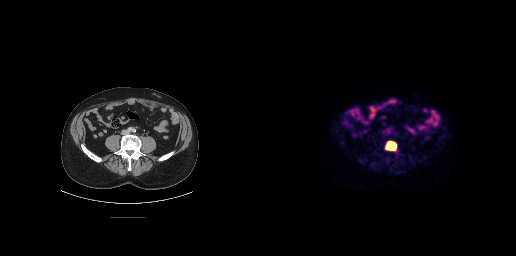
Paired axial CT (left) and PSMA PET (right), 18F-PSMA tracer. Acquired on GE Discovery 690.
Coordinates are pixels of the whole 516×256 image, on the PET (right) panel. PSMA-avid tumor lesion bounding boxes:
| # | x0 | y0 | x1 | y1 |
|---|---|---|---|---|
| 1 | 385 | 141 | 397 | 151 |